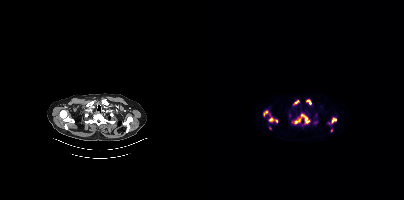
{"modality":"PSMA PET/CT","view":"axial","tracer":"18F-PSMA","image_size":[404,200],"boxes_on":"pet_panel","coord_format":"x0,y0,x1,y1","lesion_bboxes":[[294,114,309,123],[331,117,336,123],[307,100,311,104],[269,118,273,121],[264,111,267,115]],"small_foci_centers":[[270,128],[296,102],[276,121],[331,130]]}